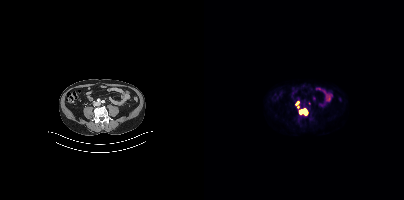
Coordinates are pixels of the whole 404×200 image, on the PET (right) panel. PSMA-avid tumor lesion bounding boxes:
| # | x0 | y0 | x1 | y1 |
|---|---|---|---|---|
| 1 | 299 | 109 | 307 | 114 |
| 2 | 296 | 102 | 298 | 107 |
Left: CT. Right: PSMA PET, same axial level, 18F-PSMA tracer. Slice 150 of 421.